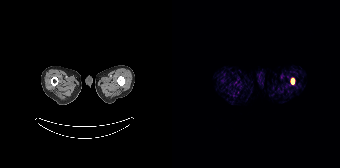
Coordinates are pixels of the whole 340×168 image, on the PET (right) panel. PSMA-avid tumor lesion bounding box (x0,y0,x1,y1): [291,78,294,83]. Left: CT. Right: PSMA PET, same axial level, 68Ga-PSMA tracer. Acquired on Siemens Biograph 64-4R TruePoint. Slice position z = -1039 mm. PET matrix 168×168, 4.1 mm in-plane voxel size.